Paired axial CT (left) and PSMA PET (right), 18F tracer. PET matrix 200×200, 4.1 mm in-plane voxel size. Head region blanked for anonymization (face removed).
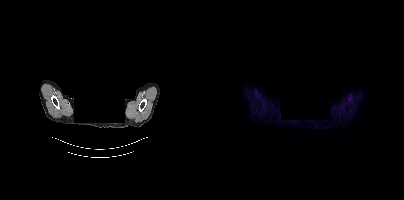
No tumor lesions annotated on this slice.